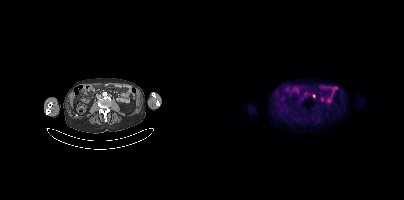
Coordinates are pixels of the whole 404×200 image, on the PET (right) panel. Small PSMA-avid focus (2 to 4 PET voxels across) near (center x, center y): (314, 95). Paired axial CT (left) and PSMA PET (right), 18F-PSMA tracer. Acquired on Siemens Biograph mCT Flow 20. Slice 163 of 417.